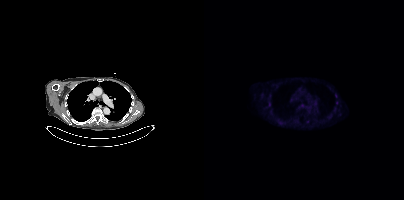
Coordinates are pixels of the whole 404×200 image, on the PET (right) panel. Small PSMA-avid foci (2 to 4 PET voxels across) near (center x, center y): (335, 95); (336, 103).